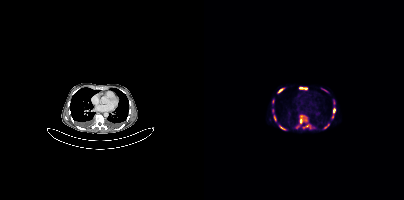
Coordinates are pixels of the whole 404×200 image, on the PET (right) panel. (showing 11 of 14 foci) PSMA-avid tumor lesion bounding boxes (x1, y1, x2, y2): x1=300 y1=115 x2=303 y2=123; x1=332 y1=108 x2=335 y2=118; x1=299 y1=87 x2=307 y2=89; x1=280 y1=126 x2=285 y2=130; x1=278 y1=89 x2=282 y2=92; x1=324 y1=125 x2=328 y2=128. Small PSMA-avid foci (2 to 4 PET voxels across) near (center x, center y): (272, 110); (307, 125); (274, 118); (305, 119); (325, 90).